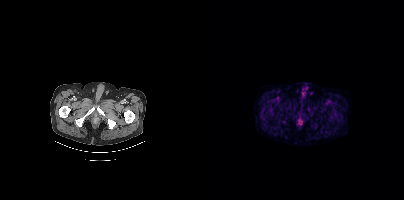
Negative for PSMA-avid disease on this slice. Two-panel axial: CT | PSMA PET, 18F-PSMA tracer. PET matrix 200×200, 4.1 mm in-plane voxel size.